Technique: Left: CT. Right: PSMA PET, same axial level, 18F-PSMA tracer. acquired on Siemens Biograph mCT Flow 20. slice 41 of 423.
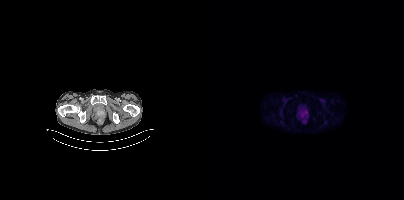
Findings: Coordinates are pixels of the whole 404×200 image, on the PET (right) panel. PSMA-avid tumor lesion bounding box (x0,y0,x1,y1): [302,111,306,115].